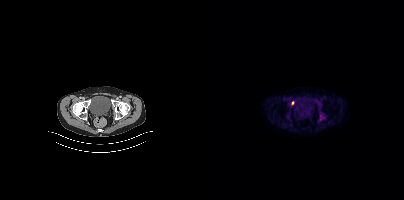
modality: PSMA PET/CT | tracer: [18F]PSMA-1007 | view: axial | PET matrix: 200×200
Coordinates are pixels of the whole 404×200 image, on the PET (right) panel. (showing 1 of 2 foci) Small PSMA-avid focus (2 to 4 PET voxels across) near (center x, center y): (292, 102).